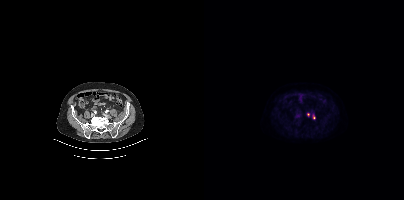
Coordinates are pixels of the whole 404×200 image, on the PET (right) panel. Small PSMA-avid foci (2 to 4 PET voxels across) near (center x, center y): (297, 115); (308, 114); (313, 116).